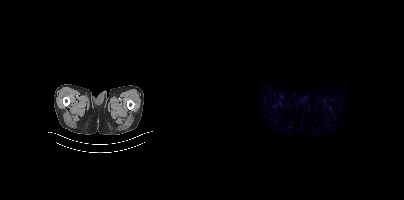
No PSMA-avid tumor lesions on this slice.